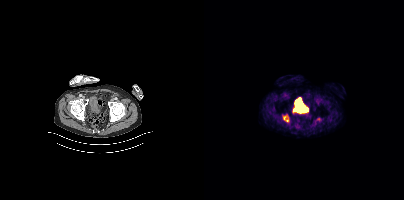
{"modality":"PSMA PET/CT","view":"axial","tracer":"18F-PSMA","image_size":[404,200],"boxes_on":"pet_panel","coord_format":"x0,y0,x1,y1","lesion_bboxes":[[283,116,288,121]],"small_foci_centers":[[318,119]]}